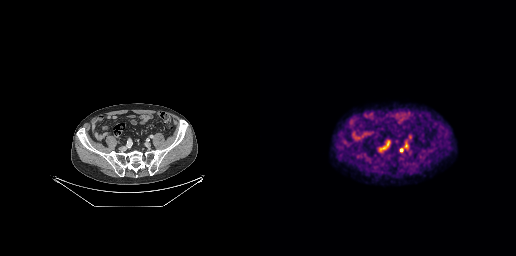
modality: PSMA PET/CT | tracer: 18F | view: axial
Coordinates are pixels of the whole 516×256 image, on the PET (right) panel. PSMA-avid tumor lesion bounding box (x0,y0,x1,y1): [400,148,403,152].